- Two-panel axial: CT | PSMA PET, [18F]PSMA-1007 tracer
- PET matrix 200×200, 4.1 mm in-plane voxel size
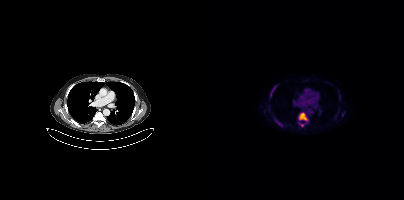
Findings: Coordinates are pixels of the whole 404×200 image, on the PET (right) panel. PSMA-avid tumor lesion bounding boxes (x0, y0)-(x1, y1): (299, 113)-(307, 120) | (275, 119)-(282, 126) | (299, 123)-(303, 126) | (272, 86)-(275, 91). Small PSMA-avid foci (2 to 4 PET voxels across) near (center x, center y): (342, 114) | (270, 94).